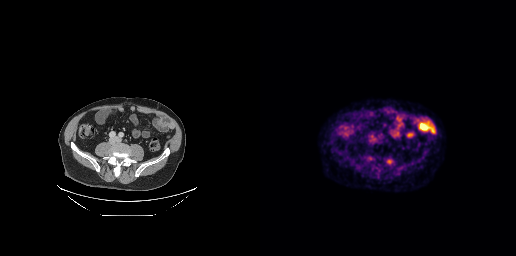
Coordinates are pixels of the whole 516×256 image, on the PET (right) panel. PSMA-avid tumor lesion bounding boxes (x0, y0)-(x1, y1): (386, 159)-(393, 164); (368, 156)-(372, 159).